Two-panel axial: CT | PSMA PET, 68Ga-PSMA tracer. Acquired on Siemens Biograph mCT Flow 20. Slice position z = -1278 mm.
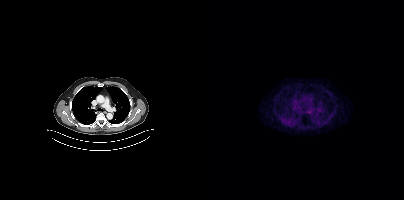
This slice has no annotated PSMA-avid lesion.